Paired axial CT (left) and PSMA PET (right), [18F]PSMA-1007 tracer. Acquired on Siemens Biograph mCT Flow 20. PET matrix 200×200, 4.1 mm in-plane voxel size.
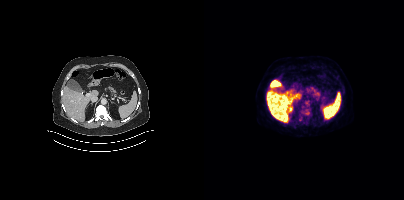
No PSMA-avid tumor lesions on this slice.